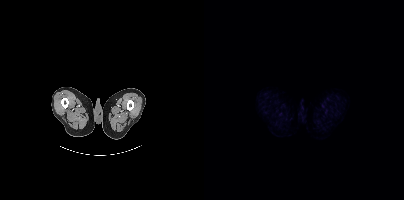
Negative for PSMA-avid disease on this slice.